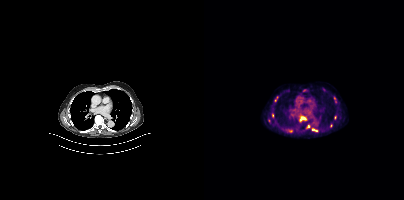
Left: CT. Right: PSMA PET, same axial level, 18F tracer. Acquired on Siemens Biograph mCT Flow 20. PET matrix 200×200, 4.1 mm in-plane voxel size. Coordinates are pixels of the whole 404×200 image, on the PET (right) panel. (showing 6 of 9 foci) PSMA-avid tumor lesion bounding boxes (x0,y0,x1,y1): [299,116,306,121], [287,129,292,132], [312,128,317,131]. Small PSMA-avid foci (2 to 4 PET voxels across) near (center x, center y): (308, 126), (272, 115), (275, 100).